- Two-panel axial: CT | PSMA PET, 18F tracer
- acquired on GE Discovery 690
- slice position z = -827 mm
- PET matrix 256×256, 2.7 mm in-plane voxel size
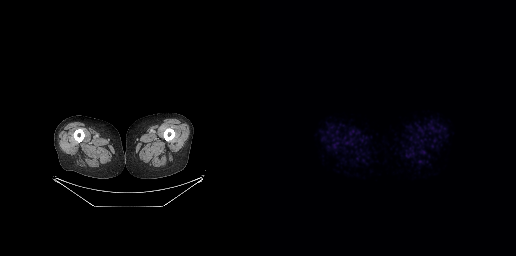
Findings: This slice has no annotated PSMA-avid lesion.